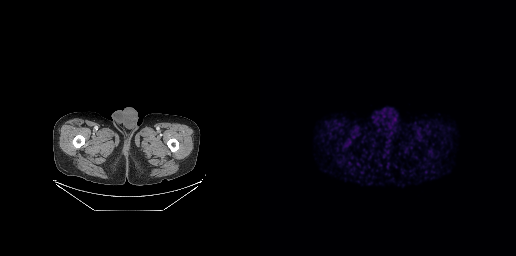
Paired axial CT (left) and PSMA PET (right), 68Ga tracer. PET matrix 256×256, 2.7 mm in-plane voxel size. No PSMA-avid tumor lesions on this slice.